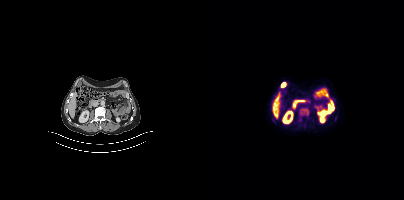
{"modality":"PSMA PET/CT","view":"axial","tracer":"18F","image_size":[404,200],"boxes_on":"pet_panel","coord_format":"x0,y0,x1,y1","partial":true,"lesion_bboxes":[[302,109,308,114]]}